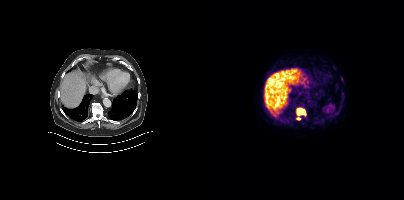
Coordinates are pixels of the whole 404×200 image, on the PET (right) panel. (showing 4 of 5 foci) PSMA-avid tumor lesion bounding box (x0, y0)-(x1, y1): (297, 108)-(305, 115). Small PSMA-avid foci (2 to 4 PET voxels across) near (center x, center y): (334, 116) / (298, 118) / (342, 79).